Paired axial CT (left) and PSMA PET (right), 68Ga tracer.
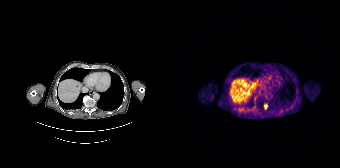
Coordinates are pixels of the whole 340×168 image, on the PET (right) panel. Small PSMA-avid focus (2 to 4 PET voxels across) near (center x, center y): (265, 106).